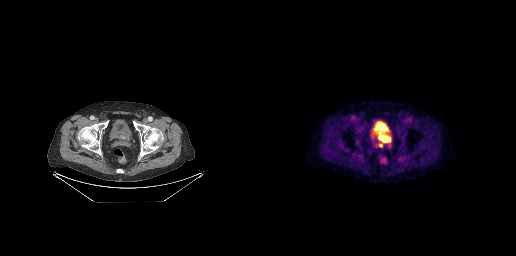
{"modality":"PSMA PET/CT","view":"axial","tracer":"18F-PSMA","image_size":[516,256],"boxes_on":"pet_panel","coord_format":"x0,y0,x1,y1","lesion_bboxes":[[380,137,385,140]]}